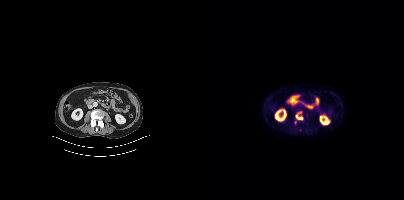
Coordinates are pixels of the whole 404×200 image, on the PET (right) panel. PSMA-avid tumor lesion bounding box (x1, y1, x2, y2): x1=298 y1=117 x2=302 y2=119. Small PSMA-avid focus (2 to 4 PET voxels across) near (center x, center y): (296, 115).